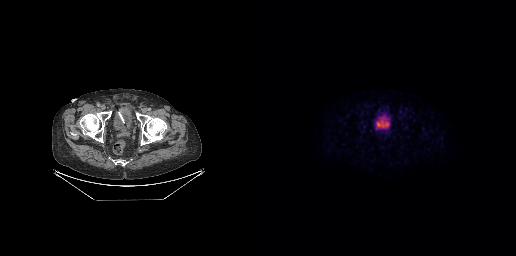
- Two-panel axial: CT | PSMA PET, [18F]PSMA-1007 tracer
- PET matrix 256×256, 2.7 mm in-plane voxel size
Findings: Negative for PSMA-avid disease on this slice.